modality: PSMA PET/CT | tracer: 18F | view: axial | PET matrix: 200×200
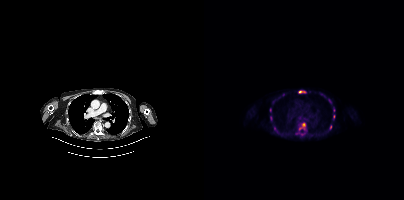
Coordinates are pixels of the whole 404×200 image, on the PET (right) panel. (showing 11 of 13 foci) PSMA-avid tumor lesion bounding boxes (x1, y1, x2, y2): x1=299 y1=123 x2=305 y2=130 | x1=299 y1=90 x2=305 y2=93 | x1=330 y1=125 x2=331 y2=129. Small PSMA-avid foci (2 to 4 PET voxels across) near (center x, center y): (270, 109) | (334, 116) | (334, 110) | (270, 117) | (299, 118) | (274, 128) | (283, 94) | (329, 101).